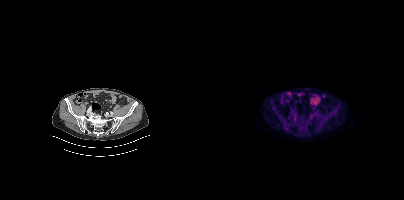
Only PSMA-avid lesion pieces thinner than 2 PET voxels on this slice (not listed).